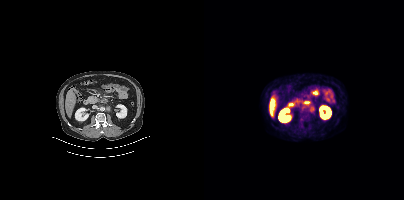
Technique: Two-panel axial: CT | PSMA PET, [18F]PSMA-1007 tracer. acquired on Siemens Biograph mCT Flow 20. slice position z = -552 mm.
Findings: Coordinates are pixels of the whole 404×200 image, on the PET (right) panel. PSMA-avid tumor lesion bounding box (x1, y1, x2, y2): x1=310 y1=107 x2=314 y2=111.